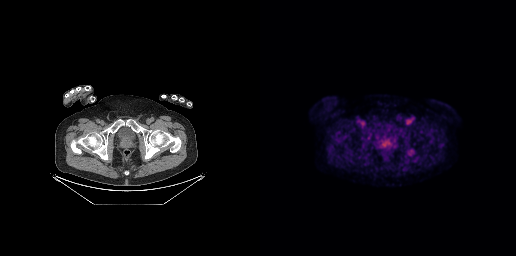
Technique: Two-panel axial: CT | PSMA PET, 18F tracer. acquired on GE Discovery 690. PET matrix 256×256, 2.7 mm in-plane voxel size.
Findings: Coordinates are pixels of the whole 516×256 image, on the PET (right) panel. PSMA-avid tumor lesion bounding box (x0, y0)-(x1, y1): (407, 149)-(414, 155).